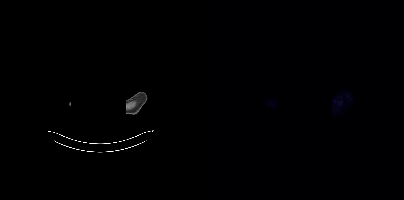
{"modality":"PSMA PET/CT","view":"axial","tracer":"[68Ga]Ga-PSMA-11","image_size":[404,200],"boxes_on":"pet_panel","coord_format":"x0,y0,x1,y1","psma_avid_lesions":false,"redaction":"head region blacked out before release"}